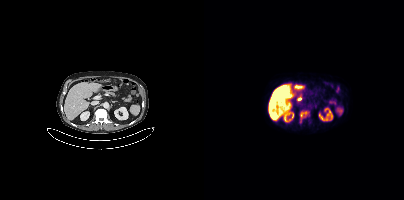
Findings: Coordinates are pixels of the whole 404×200 image, on the PET (right) panel. PSMA-avid tumor lesion bounding box (x0,y0,x1,y1): [300,111,308,122].
- Paired axial CT (left) and PSMA PET (right), 18F tracer
- slice position z = -756 mm